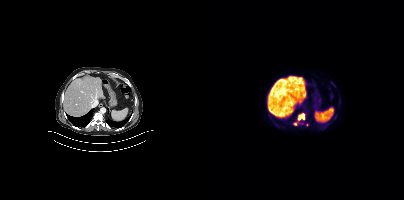
{"modality":"PSMA PET/CT","view":"axial","tracer":"18F-PSMA","image_size":[404,200],"boxes_on":"pet_panel","coord_format":"x0,y0,x1,y1","partial":true,"lesion_bboxes":[[297,113,305,120]],"small_foci_centers":[[295,123]]}